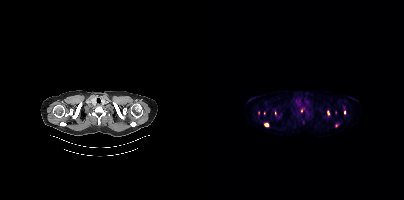
Two-panel axial: CT | PSMA PET, 18F tracer. Slice 371 of 444. PET matrix 200×200, 4.1 mm in-plane voxel size.
Coordinates are pixels of the whole 404×200 image, on the PET (right) panel. PSMA-avid tumor lesion bounding boxes (partial; 5 more foci not listed):
| # | x0 | y0 | x1 | y1 |
|---|---|---|---|---|
| 1 | 264 | 123 | 268 | 126 |
| 2 | 327 | 110 | 329 | 115 |
Small PSMA-avid focus (2 to 4 PET voxels across) near (center x, center y): (344, 112).